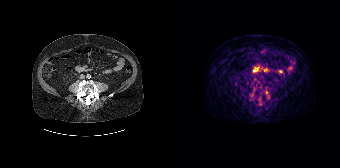
Paired axial CT (left) and PSMA PET (right), 68Ga-PSMA tracer. No tumor lesions annotated on this slice.